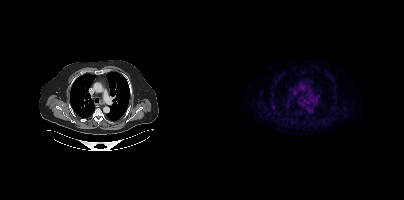
Findings: Coordinates are pixels of the whole 404×200 image, on the PET (right) panel. Small PSMA-avid focus (2 to 4 PET voxels across) near (center x, center y): (274, 107).
Technique: Left: CT. Right: PSMA PET, same axial level, [18F]PSMA-1007 tracer. PET matrix 200×200, 4.1 mm in-plane voxel size.